Two-panel axial: CT | PSMA PET, 18F-PSMA tracer. Slice position z = -358 mm.
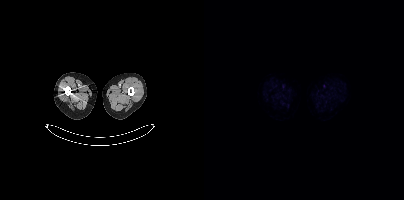
No PSMA-avid tumor lesions on this slice.